Left: CT. Right: PSMA PET, same axial level, 18F tracer. PET matrix 200×200, 4.1 mm in-plane voxel size.
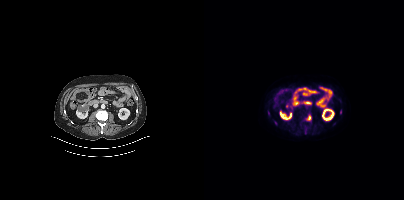
Coordinates are pixels of the whole 404×200 image, on the PET (right) panel. PSMA-avid tumor lesion bounding box (x0,y0,x1,y1): [306,115,311,120].